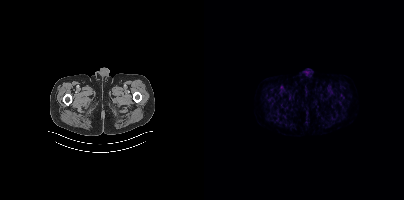
- Left: CT. Right: PSMA PET, same axial level, 18F tracer
- acquired on Siemens Biograph mCT Flow 20
Findings: No tumor lesions annotated on this slice.